Left: CT. Right: PSMA PET, same axial level, 18F tracer. Acquired on Siemens Biograph mCT Flow 20.
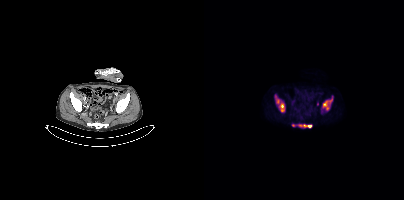
Coordinates are pixels of the whole 404×200 image, on the PET (right) panel. PSMA-avid tumor lesion bounding boxes (partial; 1 more focus not listed):
| # | x0 | y0 | x1 | y1 |
|---|---|---|---|---|
| 1 | 275 | 95 | 285 | 112 |
| 2 | 323 | 98 | 332 | 110 |
| 3 | 298 | 124 | 312 | 127 |
Small PSMA-avid focus (2 to 4 PET voxels across) near (center x, center y): (293, 125).